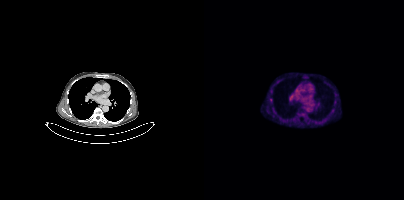
Technique: Paired axial CT (left) and PSMA PET (right), [18F]PSMA-1007 tracer. slice 269 of 417.
Findings: Coordinates are pixels of the whole 404×200 image, on the PET (right) panel. Small PSMA-avid focus (2 to 4 PET voxels across) near (center x, center y): (271, 99).